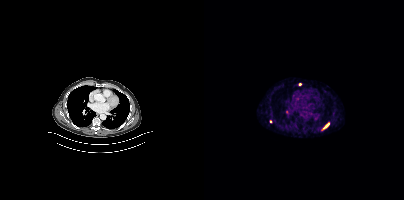
Findings: Coordinates are pixels of the whole 404×200 image, on the PET (right) panel. PSMA-avid tumor lesion bounding box (x1, y1, x2, y2): x1=325 y1=123 x2=329 y2=127. Small PSMA-avid focus (2 to 4 PET voxels across) near (center x, center y): (300, 84).
Technique: Left: CT. Right: PSMA PET, same axial level, [68Ga]Ga-PSMA-11 tracer.